Technique: Left: CT. Right: PSMA PET, same axial level, 18F tracer. acquired on Siemens Biograph mCT Flow 20. slice 70 of 401.
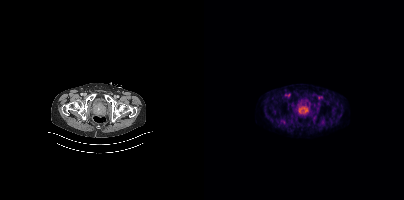
Findings: Coordinates are pixels of the whole 404×200 image, on the PET (right) panel. PSMA-avid tumor lesion bounding box (x0, y0)-(x1, y1): (296, 103)-(310, 116).